Technique: Paired axial CT (left) and PSMA PET (right), [68Ga]Ga-PSMA-11 tracer.
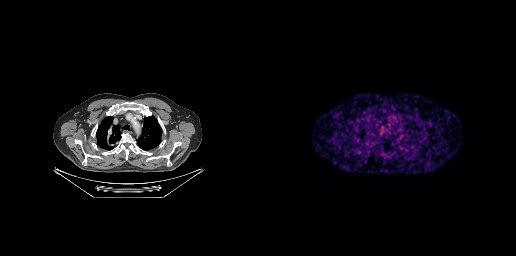
Findings: No tumor lesions annotated on this slice.